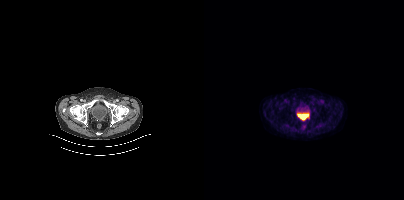
No tumor lesions annotated on this slice. Paired axial CT (left) and PSMA PET (right), 18F-PSMA tracer. Acquired on Siemens Biograph mCT Flow 20. Slice position z = -964 mm. PET matrix 200×200, 4.1 mm in-plane voxel size.